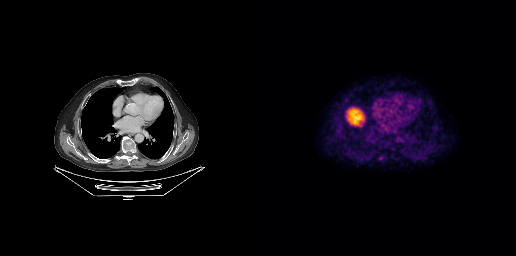
{"modality":"PSMA PET/CT","view":"axial","tracer":"18F-PSMA","image_size":[516,256],"boxes_on":"pet_panel","coord_format":"x0,y0,x1,y1","psma_avid_lesions":false}